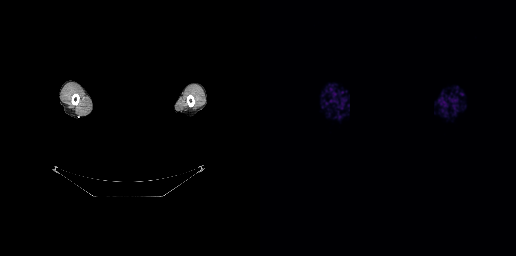
An anonymization step blacked out a rectangle over the head in this scan. Left: CT. Right: PSMA PET, same axial level, [68Ga]Ga-PSMA-11 tracer. Slice 259 of 263. This slice has no annotated PSMA-avid lesion.